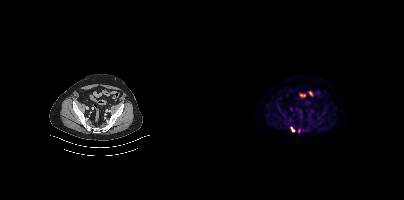
Technique: Paired axial CT (left) and PSMA PET (right), 18F tracer. PET matrix 200×200, 4.1 mm in-plane voxel size.
Findings: Coordinates are pixels of the whole 404×200 image, on the PET (right) panel. (showing 1 of 2 foci) PSMA-avid tumor lesion bounding box (x0, y0)-(x1, y1): (291, 127)-(294, 131).